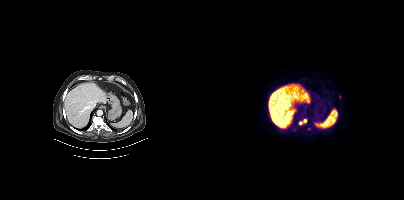
Left: CT. Right: PSMA PET, same axial level, 18F tracer. Acquired on Siemens Biograph mCT Flow 20.
Coordinates are pixels of the whole 404×200 image, on the PET (right) panel. PSMA-avid tumor lesion bounding boxes (partial; 1 more focus not listed):
| # | x0 | y0 | x1 | y1 |
|---|---|---|---|---|
| 1 | 299 | 119 | 306 | 124 |
Small PSMA-avid foci (2 to 4 PET voxels across) near (center x, center y): (294, 130); (308, 128).